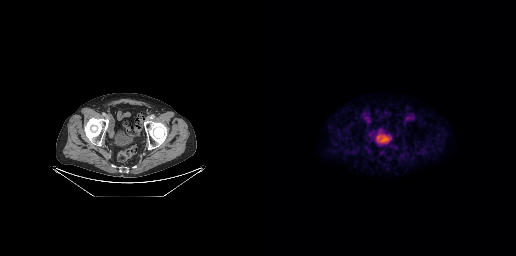
Paired axial CT (left) and PSMA PET (right), 18F-PSMA tracer. No PSMA-avid tumor lesions on this slice.